Two-panel axial: CT | PSMA PET, 18F tracer. Slice 334 of 444. PET matrix 200×200, 4.1 mm in-plane voxel size.
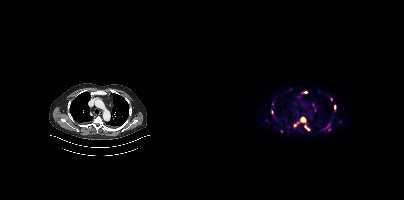
Coordinates are pixels of the whole 404×200 image, on the PET (right) panel. (showing 5 of 9 foci) PSMA-avid tumor lesion bounding boxes (x0,y0,x1,y1): [294,117,310,131]; [334,104,336,110]; [330,97,332,101]. Small PSMA-avid foci (2 to 4 PET voxels across) near (center x, center y): (305, 92); (329, 129).